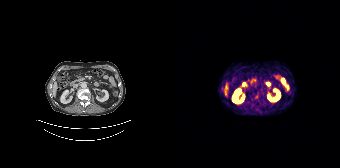
Paired axial CT (left) and PSMA PET (right), 68Ga tracer. PET matrix 168×168, 4.1 mm in-plane voxel size. No PSMA-avid tumor lesions on this slice.